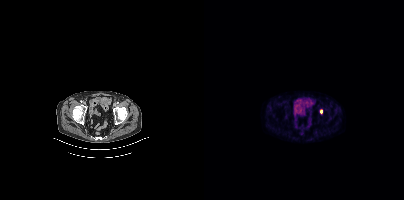
Coordinates are pixels of the whole 404×200 image, on the PET (right) panel. Small PSMA-avid focus (2 to 4 PET voxels across) near (center x, center y): (321, 111).